- Paired axial CT (left) and PSMA PET (right), [18F]PSMA-1007 tracer
- PET matrix 200×200, 4.1 mm in-plane voxel size
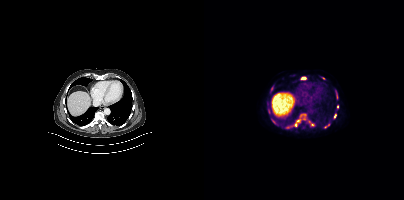
Findings: Coordinates are pixels of the whole 404×200 image, on the PET (right) panel. (showing 8 of 11 foci) PSMA-avid tumor lesion bounding boxes (x0, y0)-(x1, y1): (293, 122)-(297, 126) | (301, 77)-(305, 79) | (336, 93)-(337, 98) | (334, 114)-(336, 118). Small PSMA-avid foci (2 to 4 PET voxels across) near (center x, center y): (337, 106) | (312, 124) | (286, 127) | (323, 78).